Paired axial CT (left) and PSMA PET (right), 68Ga tracer. Acquired on Siemens Biograph mCT Flow 20. PET matrix 200×200, 4.1 mm in-plane voxel size.
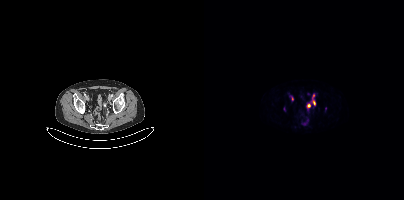
Coordinates are pixels of the whole 404×200 image, on the PET (right) panel. PSMA-avid tumor lesion bounding boxes (partial; 1 more focus not listed):
| # | x0 | y0 | x1 | y1 |
|---|---|---|---|---|
| 1 | 313 | 100 | 315 | 104 |
Small PSMA-avid foci (2 to 4 PET voxels across) near (center x, center y): (309, 105); (292, 98); (313, 95); (304, 123); (308, 93).